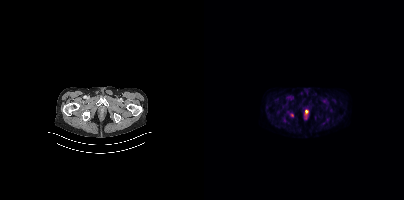
Findings: Coordinates are pixels of the whole 404×200 image, on the PET (right) panel. PSMA-avid tumor lesion bounding box (x1, y1, x2, y2): x1=290 y1=113 x2=293 y2=117. Small PSMA-avid focus (2 to 4 PET voxels across) near (center x, center y): (306, 111).
Technique: Left: CT. Right: PSMA PET, same axial level, [18F]PSMA-1007 tracer. slice 48 of 423. PET matrix 200×200, 4.1 mm in-plane voxel size.